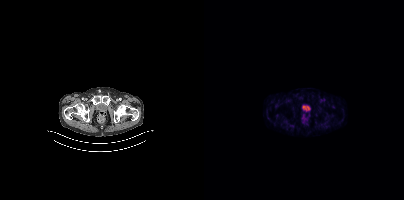
Negative for PSMA-avid disease on this slice. Paired axial CT (left) and PSMA PET (right), 18F-PSMA tracer. Acquired on Siemens Biograph mCT Flow 20. Slice position z = -972 mm.